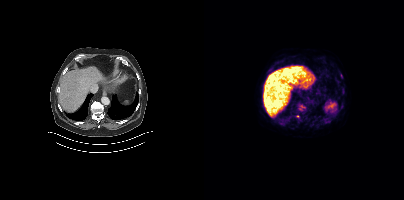
{"modality":"PSMA PET/CT","view":"axial","tracer":"18F","image_size":[404,200],"boxes_on":"pet_panel","coord_format":"x0,y0,x1,y1","lesion_bboxes":[[299,105,305,109]],"small_foci_centers":[[297,116]]}